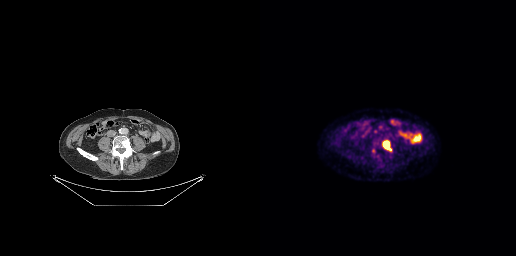
Coordinates are pixels of the whole 516×256 image, on the PET (right) panel. PSMA-avid tumor lesion bounding boxes (x1, y1, x2, y2): x1=383 y1=141 x2=392 y2=151 | x1=375 y1=141 x2=379 y2=145. Small PSMA-avid focus (2 to 4 PET voxels across) near (center x, center y): (373, 150).